Left: CT. Right: PSMA PET, same axial level, [18F]PSMA-1007 tracer. Slice 138 of 403.
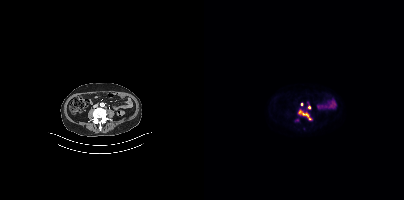
Coordinates are pixels of the whole 404×200 image, on the PET (right) panel. PSMA-avid tumor lesion bounding box (x1, y1, x2, y2): x1=299 y1=111 x2=311 y2=120. Small PSMA-avid foci (2 to 4 PET voxels across) near (center x, center y): (309, 106); (301, 104).